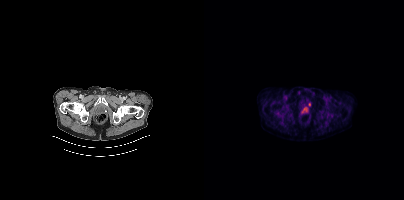
Only PSMA-avid lesion pieces thinner than 2 PET voxels on this slice (not listed).